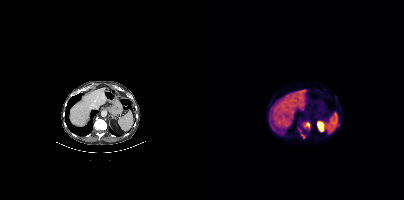
Coordinates are pixels of the whole 404×200 image, on the PET (right) panel. PSMA-avid tumor lesion bounding boxes (partial; 2 more foci not listed):
| # | x0 | y0 | x1 | y1 |
|---|---|---|---|---|
| 1 | 305 | 123 | 309 | 126 |
Small PSMA-avid foci (2 to 4 PET voxels across) near (center x, center y): (302, 134); (300, 130).
Left: CT. Right: PSMA PET, same axial level, [18F]PSMA-1007 tracer. Slice 222 of 435. PET matrix 200×200, 4.1 mm in-plane voxel size.